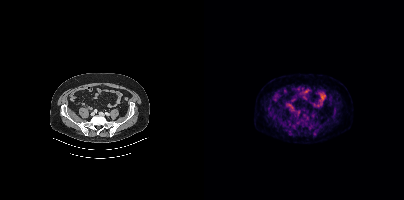
{"modality":"PSMA PET/CT","view":"axial","tracer":"[18F]PSMA-1007","image_size":[404,200],"boxes_on":"pet_panel","coord_format":"x0,y0,x1,y1","psma_avid_lesions":false}